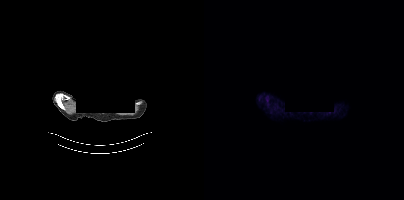
{"modality":"PSMA PET/CT","view":"axial","tracer":"18F","image_size":[404,200],"boxes_on":"pet_panel","coord_format":"x0,y0,x1,y1","deidentification":"head region blacked out before release","psma_avid_lesions":false}